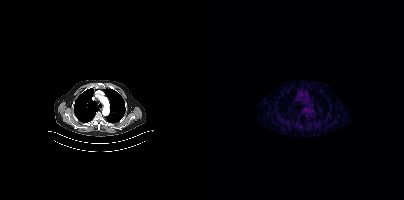
Findings: No tumor lesions annotated on this slice.
Technique: Left: CT. Right: PSMA PET, same axial level, 68Ga tracer.